modality: PSMA PET/CT | tracer: [18F]PSMA-1007 | view: axial
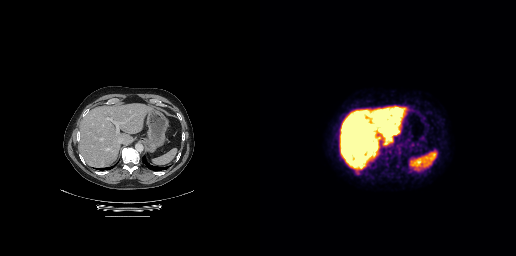
Only PSMA-avid lesion pieces thinner than 2 PET voxels on this slice (not listed).